modality: PSMA PET/CT | tracer: 18F-PSMA | view: axial
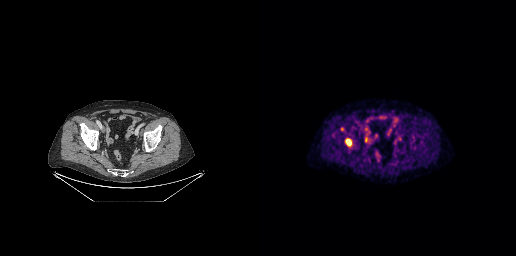
Coordinates are pixels of the whole 516×256 image, on the PET (right) panel. PSMA-avid tumor lesion bounding box (x0, y0)-(x1, y1): (345, 138)-(351, 146).